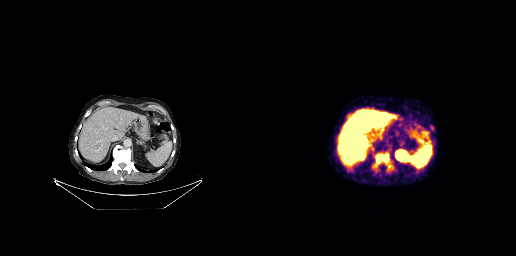
{"image_size":[516,256],"boxes_on":"pet_panel","coord_format":"x0,y0,x1,y1","lesion_bboxes":[[375,153,391,168],[430,125,434,131]],"modality":"PSMA PET/CT","view":"axial","tracer":"18F-PSMA"}